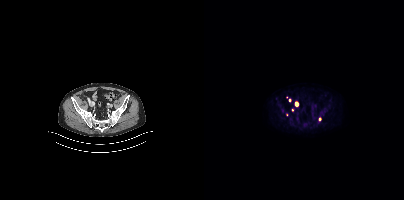
{"modality":"PSMA PET/CT","view":"axial","tracer":"[18F]PSMA-1007","image_size":[404,200],"boxes_on":"pet_panel","coord_format":"x0,y0,x1,y1","partial":true,"lesion_bboxes":[],"small_foci_centers":[[289,100],[292,109]]}